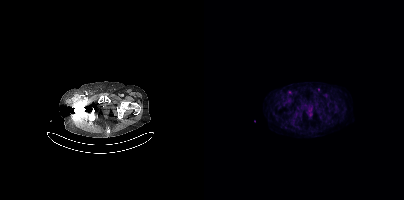
Technique: Paired axial CT (left) and PSMA PET (right), [18F]PSMA-1007 tracer. PET matrix 200×200, 4.1 mm in-plane voxel size.
Findings: Coordinates are pixels of the whole 404×200 image, on the PET (right) panel. Small PSMA-avid foci (2 to 4 PET voxels across) near (center x, center y): (289, 92), (318, 89).